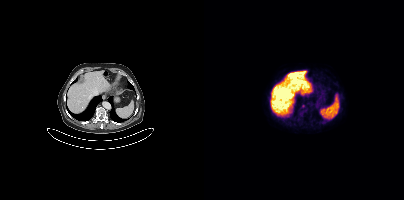
Coordinates are pixels of the whole 404×200 image, on the PET (right) panel. PSMA-avid tumor lesion bounding box (x1, y1, x2, y2): x1=302 y1=104 x2=305 y2=108. Two-panel axial: CT | PSMA PET, 18F-PSMA tracer. Slice 260 of 433.